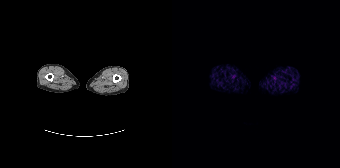
Findings: This slice has no annotated PSMA-avid lesion.
Technique: Left: CT. Right: PSMA PET, same axial level, 68Ga tracer. PET matrix 168×168, 4.1 mm in-plane voxel size.